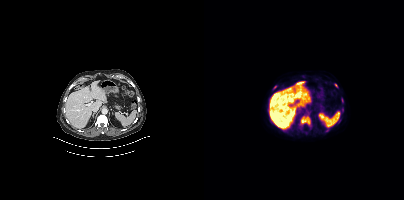
Coordinates are pixels of the whole 404×200 image, on the PET (right) panel. PSMA-avid tumor lesion bounding boxes (x0, y0)-(x1, y1): (301, 116)-(311, 127) / (334, 83)-(337, 87). Small PSMA-avid foci (2 to 4 PET voxels across) near (center x, center y): (342, 109) / (275, 87) / (342, 100).
modality: PSMA PET/CT | tracer: 18F | view: axial